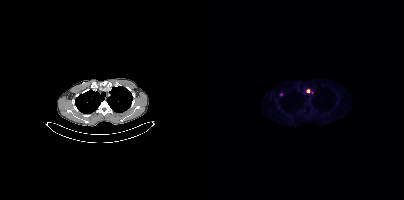
Left: CT. Right: PSMA PET, same axial level, [18F]PSMA-1007 tracer. PET matrix 200×200, 4.1 mm in-plane voxel size. Coordinates are pixels of the whole 404×200 image, on the PET (right) panel. (showing 1 of 3 foci) Small PSMA-avid focus (2 to 4 PET voxels across) near (center x, center y): (308, 91).